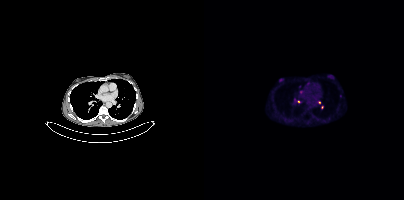
Coordinates are pixels of the whole 404×200 image, on the PET (right) panel. (showing 7 of 8 foci) Small PSMA-avid foci (2 to 4 PET voxels across) near (center x, center y): (300, 86) / (340, 96) / (300, 92) / (319, 102) / (307, 83) / (294, 99) / (298, 101).
modality: PSMA PET/CT | tracer: [18F]PSMA-1007 | view: axial